Left: CT. Right: PSMA PET, same axial level, 18F-PSMA tracer. PET matrix 200×200, 4.1 mm in-plane voxel size.
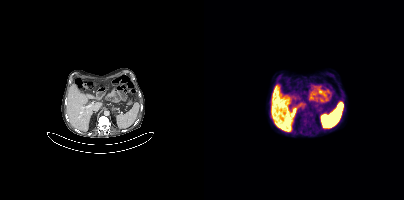
Coordinates are pixels of the whole 404×200 image, on the PET (right) panel. (showing 1 of 2 foci) Small PSMA-avid focus (2 to 4 PET voxels across) near (center x, center y): (304, 120).